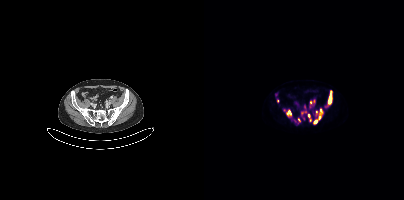
Coordinates are pixels of the whole 404×200 image, on the PET (right) panel. PSMA-avid tumor lesion bounding boxes (x0, y0)-(x1, y1): (325, 90)-(332, 106) | (318, 109)-(322, 119) | (286, 110)-(291, 117) | (308, 115)-(311, 121) | (310, 100)-(315, 104) | (301, 111)-(305, 115) | (313, 120)-(317, 123) | (298, 118)-(300, 123). Small PSMA-avid foci (2 to 4 PET voxels across) near (center x, center y): (316, 112) | (304, 107) | (277, 100) | (303, 118) | (294, 120).